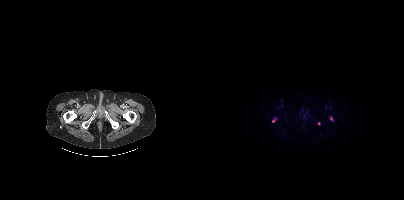
- Two-panel axial: CT | PSMA PET, 18F-PSMA tracer
- slice 39 of 389
Findings: Coordinates are pixels of the whole 404×200 image, on the PET (right) panel. (showing 1 of 3 foci) Small PSMA-avid focus (2 to 4 PET voxels across) near (center x, center y): (318, 123).